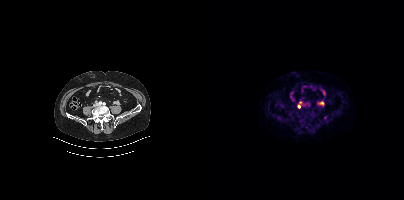
Coordinates are pixels of the whole 404×200 image, on the PET (right) panel. Small PSMA-avid focus (2 to 4 PET voxels across) near (center x, center y): (298, 106).